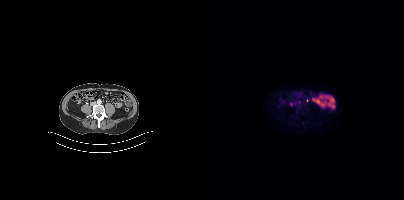
Technique: Paired axial CT (left) and PSMA PET (right), 18F-PSMA tracer. acquired on Siemens Biograph mCT Flow 20. slice 141 of 411. PET matrix 200×200, 4.1 mm in-plane voxel size.
Findings: Coordinates are pixels of the whole 404×200 image, on the PET (right) panel. (showing 1 of 2 foci) Small PSMA-avid focus (2 to 4 PET voxels across) near (center x, center y): (291, 104).